Two-panel axial: CT | PSMA PET, 68Ga-PSMA tracer. PET matrix 168×168, 4.1 mm in-plane voxel size.
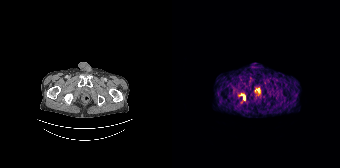
Coordinates are pixels of the whole 340×168 image, on the PET (right) panel. PSMA-avid tumor lesion bounding box (x1, y1, x2, y2): x1=240 y1=93 x2=245 y2=100.